The head region is masked for de-identification.
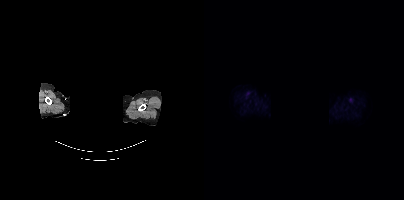
No tumor lesions annotated on this slice.